- Left: CT. Right: PSMA PET, same axial level, [68Ga]Ga-PSMA-11 tracer
- acquired on GE Discovery 690
- slice position z = -874 mm
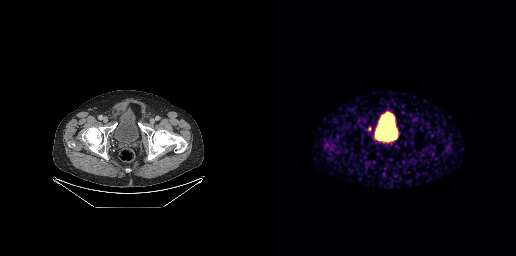
Findings: Coordinates are pixels of the whole 516×256 image, on the PET (right) panel. PSMA-avid tumor lesion bounding box (x0,y0,x1,y1): [368,126,371,131].